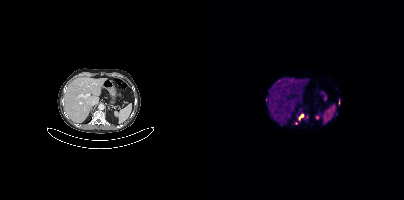
{"modality":"PSMA PET/CT","view":"axial","tracer":"68Ga-PSMA","image_size":[404,200],"boxes_on":"pet_panel","coord_format":"x0,y0,x1,y1","lesion_bboxes":[[298,115,307,120],[338,99,339,104]],"small_foci_centers":[[296,123]]}